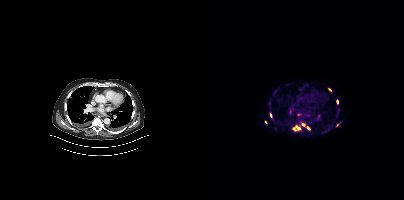
Coordinates are pixels of the whole 404×200 image, on the PET (right) panel. PSMA-avid tumor lesion bounding boxes:
| # | x0 | y0 | x1 | y1 |
|---|---|---|---|---|
| 1 | 292 | 121 | 310 | 131 |
| 2 | 336 | 99 | 338 | 104 |
| 3 | 270 | 113 | 271 | 117 |
Small PSMA-avid foci (2 to 4 PET voxels across) near (center x, center y): (329, 89); (337, 125); (266, 122); (298, 114).
Left: CT. Right: PSMA PET, same axial level, 18F-PSMA tracer. Slice position z = -1139 mm.